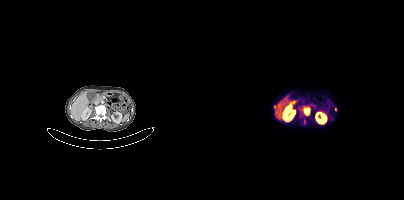
Coordinates are pixels of the whole 404×200 image, on the PET (right) panel. PSMA-avid tumor lesion bounding boxes (x1, y1, x2, y2): x1=304 y1=108 x2=309 y2=115 | x1=274 y1=105 x2=276 y2=109. Small PSMA-avid foci (2 to 4 PET voxels across) near (center x, center y): (335, 109) | (304, 121).